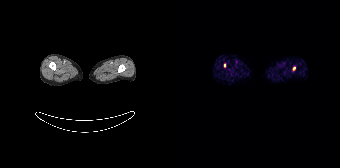
modality: PSMA PET/CT | tracer: 68Ga-PSMA | view: axial
Coordinates are pixels of the whole 340×168 image, on the PET (right) panel. Small PSMA-avid foci (2 to 4 PET voxels across) near (center x, center y): (294, 68), (224, 65).